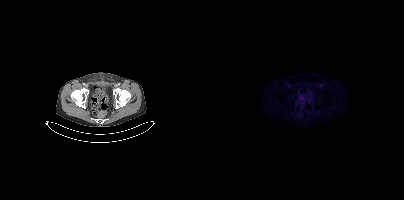
Left: CT. Right: PSMA PET, same axial level, [18F]PSMA-1007 tracer. Slice 73 of 448. PET matrix 200×200, 4.1 mm in-plane voxel size. This slice has no annotated PSMA-avid lesion.